- de-identified by setting a box covering the face to black before release
- Paired axial CT (left) and PSMA PET (right), [18F]PSMA-1007 tracer
- PET matrix 256×256, 2.7 mm in-plane voxel size
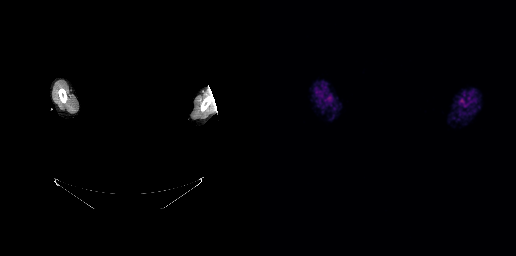
Findings: No PSMA-avid tumor lesions on this slice.